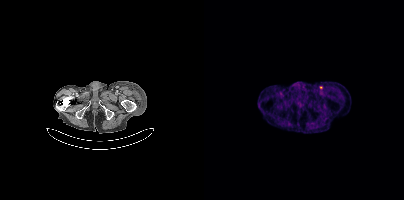
Left: CT. Right: PSMA PET, same axial level, [68Ga]Ga-PSMA-11 tracer. Acquired on Siemens Biograph mCT Flow 20. Slice 47 of 413. Coordinates are pixels of the whole 404×200 image, on the PET (right) panel. Small PSMA-avid focus (2 to 4 PET voxels across) near (center x, center y): (321, 87).